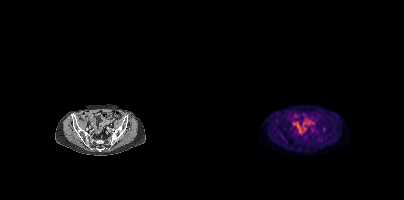
Coordinates are pixels of the whole 404×200 image, on the PET (right) panel. Small PSMA-avid focus (2 to 4 PET voxels across) near (center x, center y): (324, 129).